- any black rectangle over the head is a privacy mask, not anatomy
- Two-panel axial: CT | PSMA PET, [18F]PSMA-1007 tracer
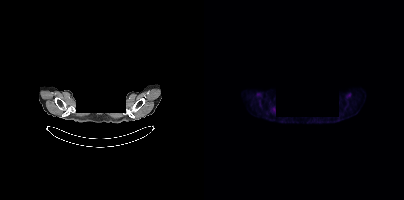
Findings: Negative for PSMA-avid disease on this slice.